Two-panel axial: CT | PSMA PET, [68Ga]Ga-PSMA-11 tracer. Some pixels were blanked for anonymization.
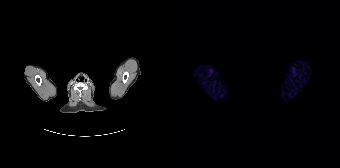
No tumor lesions annotated on this slice.